Left: CT. Right: PSMA PET, same axial level, [18F]PSMA-1007 tracer. Slice 181 of 415.
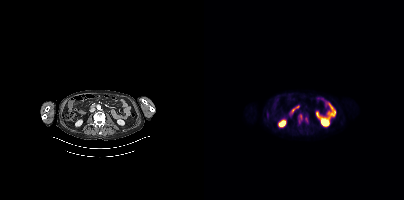
Coordinates are pixels of the whole 404×200 image, on the PET (right) panel. PSMA-avid tumor lesion bounding boxes (x0, y0)-(x1, y1): (299, 114)-(303, 122) | (305, 116)-(307, 121).